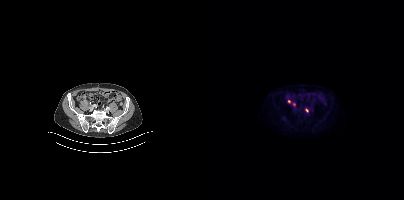
Coordinates are pixels of the whole 404×200 image, on the PET (right) panel. (showing 2 of 3 foci) Small PSMA-avid foci (2 to 4 PET voxels across) near (center x, center y): (294, 104) (306, 110).
modality: PSMA PET/CT | tracer: 18F | view: axial | PET matrix: 200×200